Two-panel axial: CT | PSMA PET, 18F tracer. PET matrix 200×200, 4.1 mm in-plane voxel size.
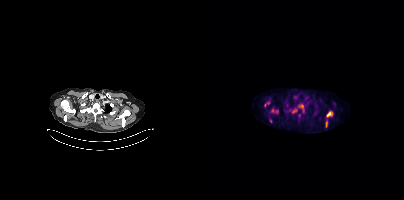
Coordinates are pixels of the whole 404×200 image, on the PET (right) panel. (showing 5 of 9 foci) PSMA-avid tumor lesion bounding boxes (x1, y1, x2, y2): x1=326 y1=111 x2=333 y2=117; x1=299 y1=104 x2=303 y2=108; x1=326 y1=121 x2=327 y2=126. Small PSMA-avid foci (2 to 4 PET voxels across) near (center x, center y): (272, 110); (295, 110).